Paired axial CT (left) and PSMA PET (right), 18F-PSMA tracer. Acquired on Siemens Biograph mCT Flow 20.
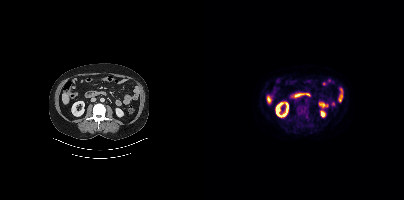
Coordinates are pixels of the whole 404×200 image, on the PET (right) panel. PSMA-avid tumor lesion bounding boxes (x0,y0,x1,y1): [296,104,308,118]; [299,122,303,125]. Small PSMA-avid focus (2 to 4 PET voxels across) near (center x, center y): (297, 120).